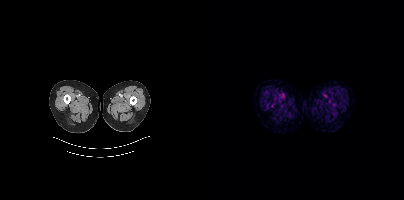
- Left: CT. Right: PSMA PET, same axial level, 18F-PSMA tracer
- acquired on Siemens Biograph mCT Flow 20
- slice 13 of 438
- PET matrix 200×200, 4.1 mm in-plane voxel size
Findings: Negative for PSMA-avid disease on this slice.